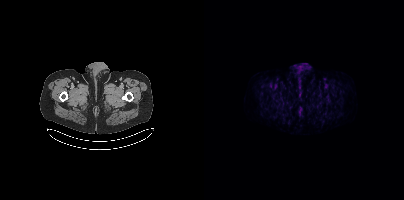
{"image_size":[404,200],"boxes_on":"pet_panel","coord_format":"x0,y0,x1,y1","psma_avid_lesions":false,"modality":"PSMA PET/CT","view":"axial","tracer":"18F-PSMA"}